Privacy masking over the head, with the pixels inside a rectangle set to black. Two-panel axial: CT | PSMA PET, 68Ga-PSMA tracer. PET matrix 168×168, 4.1 mm in-plane voxel size.
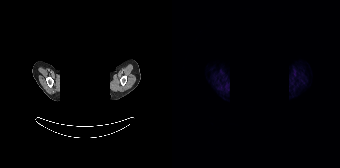
Negative for PSMA-avid disease on this slice.